Paired axial CT (left) and PSMA PET (right), [18F]PSMA-1007 tracer.
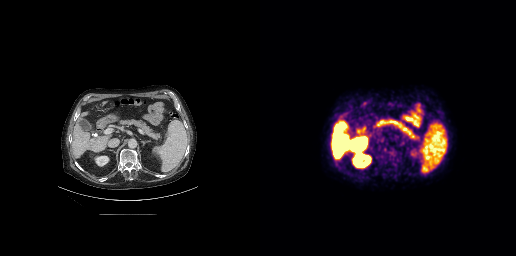
Coordinates are pixels of the whole 516×256 image, on the PET (right) panel. PSMA-avid tumor lesion bounding boxes:
| # | x0 | y0 | x1 | y1 |
|---|---|---|---|---|
| 1 | 379 | 158 | 392 | 167 |
| 2 | 381 | 150 | 388 | 156 |
| 3 | 437 | 110 | 443 | 116 |
| 4 | 386 | 168 | 391 | 171 |